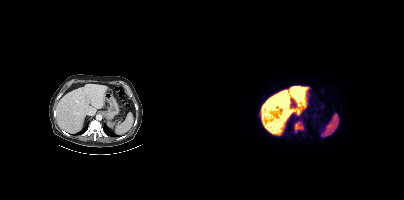
- Two-panel axial: CT | PSMA PET, [18F]PSMA-1007 tracer
- slice 321 of 508
- PET matrix 200×200, 4.1 mm in-plane voxel size
Findings: Coordinates are pixels of the whole 404×200 image, on the PET (right) panel. PSMA-avid tumor lesion bounding box (x0, y0)-(x1, y1): (294, 121)-(303, 132).